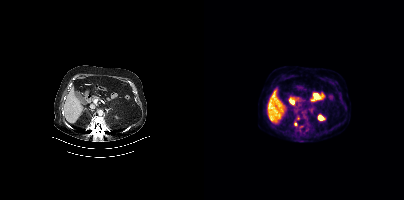
- Two-panel axial: CT | PSMA PET, 18F tracer
- acquired on Siemens Biograph mCT Flow 20
- PET matrix 200×200, 4.1 mm in-plane voxel size
Findings: Coordinates are pixels of the whole 404×200 image, on the PET (right) panel. Small PSMA-avid foci (2 to 4 PET voxels across) near (center x, center y): (295, 123); (298, 117).